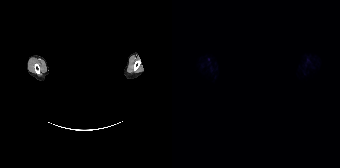
This slice has no annotated PSMA-avid lesion.
An anonymization step blacked out a rectangle over the head in this scan.